- Two-panel axial: CT | PSMA PET, 18F tracer
- slice position z = 470 mm
- face de-identified by blanking a block of the head
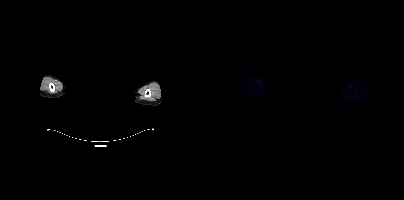
Findings: This slice has no annotated PSMA-avid lesion.